modality: PSMA PET/CT | tracer: 18F-PSMA | view: axial
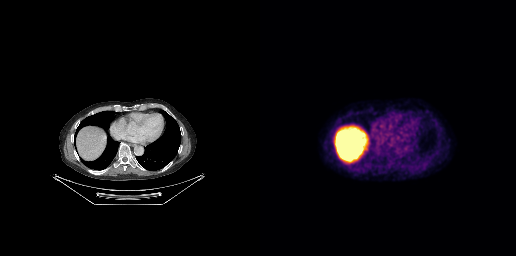
Negative for PSMA-avid disease on this slice.